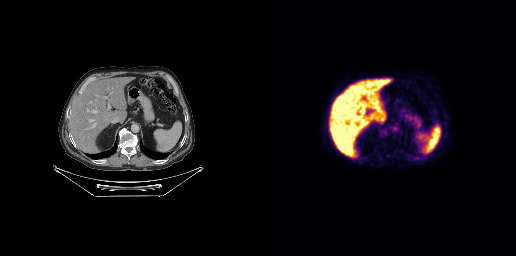
No PSMA-avid tumor lesions on this slice. Two-panel axial: CT | PSMA PET, 18F-PSMA tracer. Slice 163 of 263.